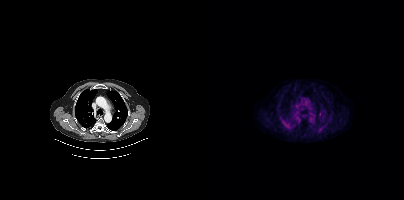
This slice has no annotated PSMA-avid lesion.